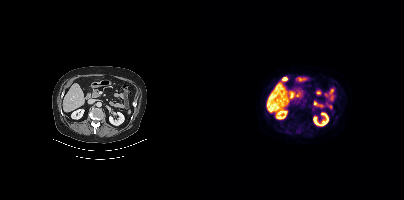
No PSMA-avid tumor lesions on this slice.